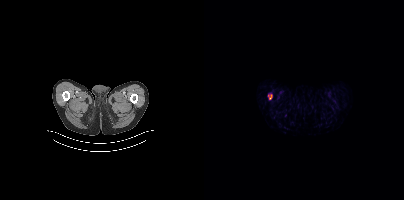
Coordinates are pixels of the whole 404×200 image, on the PET (right) panel. PSMA-avid tumor lesion bounding box (x0,y0,x1,y1): [268,94,272,99].
modality: PSMA PET/CT | tracer: 18F-PSMA | view: axial